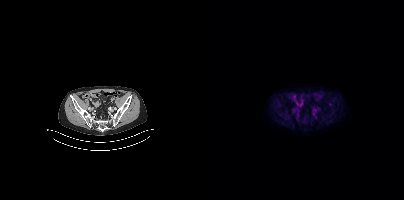
{"modality":"PSMA PET/CT","view":"axial","tracer":"18F-PSMA","image_size":[404,200],"boxes_on":"pet_panel","coord_format":"x0,y0,x1,y1","psma_avid_lesions":false}